Paired axial CT (left) and PSMA PET (right), 18F tracer. PET matrix 200×200, 4.1 mm in-plane voxel size.
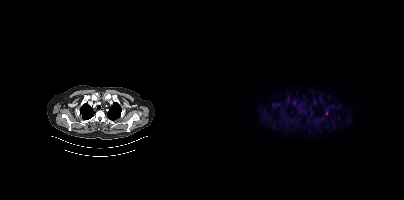
Coordinates are pixels of the whole 404×200 image, on the PET (right) panel. PSMA-avid tumor lesion bounding boxes:
| # | x0 | y0 | x1 | y1 |
|---|---|---|---|---|
| 1 | 326 | 111 | 327 | 115 |